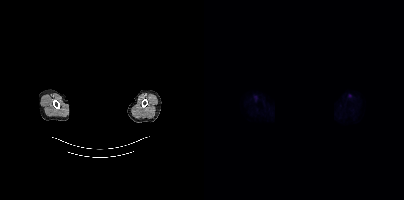
Technique: Two-panel axial: CT | PSMA PET, 18F-PSMA tracer. PET matrix 200×200, 4.1 mm in-plane voxel size.
Note: The head region is masked for de-identification.
Findings: No PSMA-avid tumor lesions on this slice.